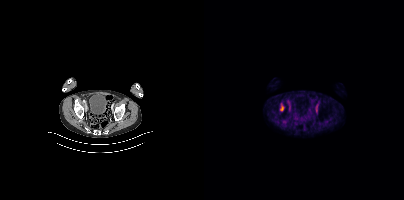
{"image_size":[404,200],"boxes_on":"pet_panel","coord_format":"x0,y0,x1,y1","lesion_bboxes":[[280,106,283,110]],"modality":"PSMA PET/CT","view":"axial","tracer":"18F"}